Left: CT. Right: PSMA PET, same axial level, [18F]PSMA-1007 tracer. PET matrix 200×200, 4.1 mm in-plane voxel size.
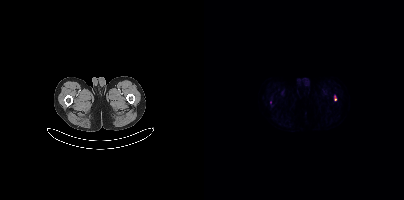
Coordinates are pixels of the whole 404×200 image, on the PET (right) panel. PSMA-avid tumor lesion bounding box (x0, y0)-(x1, y1): (334, 96)-(336, 100). Small PSMA-avid focus (2 to 4 PET voxels across) near (center x, center y): (270, 102).